Paired axial CT (left) and PSMA PET (right), 18F tracer. Acquired on Siemens Biograph mCT Flow 20. Slice position z = -1014 mm.
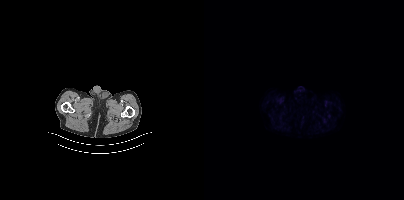
Negative for PSMA-avid disease on this slice.